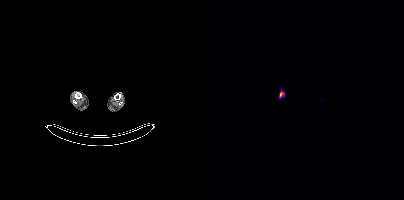
Findings: Coordinates are pixels of the whole 404×200 image, on the PET (right) panel. PSMA-avid tumor lesion bounding box (x0,y0,x1,y1): [279,91,284,97].
Technique: Left: CT. Right: PSMA PET, same axial level, [18F]PSMA-1007 tracer. PET matrix 200×200, 4.1 mm in-plane voxel size.